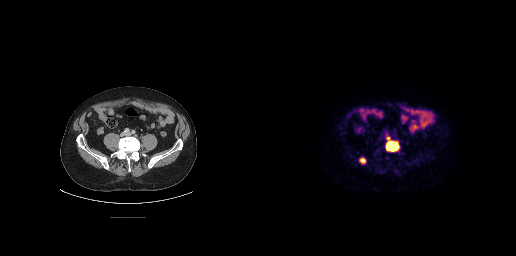
Findings: Coordinates are pixels of the whole 516×256 image, on the PET (right) panel. PSMA-avid tumor lesion bounding boxes (x1, y1, x2, y2): x1=385 y1=136 x2=400 y2=152 | x1=359 y1=157 x2=366 y2=164.
Technique: Left: CT. Right: PSMA PET, same axial level, 18F tracer. acquired on GE Discovery 690. slice position z = -595 mm. PET matrix 256×256, 2.7 mm in-plane voxel size.